Left: CT. Right: PSMA PET, same axial level, 18F tracer.
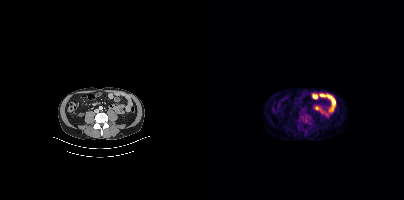
Coordinates are pixels of the whole 404×200 image, on the PET (right) panel. PSMA-avid tumor lesion bounding boxes:
| # | x0 | y0 | x1 | y1 |
|---|---|---|---|---|
| 1 | 300 | 112 | 311 | 124 |